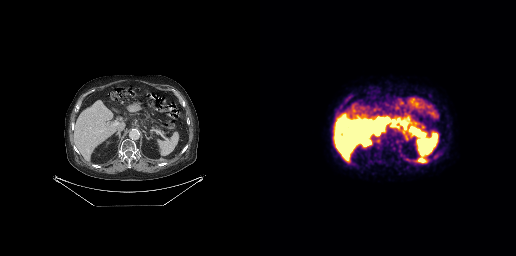
modality: PSMA PET/CT | tracer: 18F-PSMA | view: axial
This slice has no annotated PSMA-avid lesion.